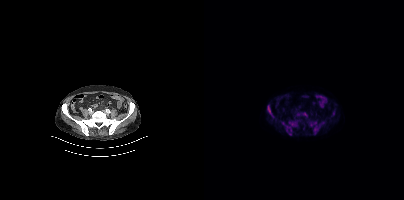
Coordinates are pixels of the whole 404×200 image, on the PET (right) panel. PSMA-avid tumor lesion bounding boxes (x1, y1, x2, y2): x1=281 y1=120 x2=297 y2=134; x1=310 y1=121 x2=324 y2=134; x1=267 y1=105 x2=274 y2=118; x1=302 y1=112 x2=307 y2=116; x1=333 y1=111 x2=334 y2=115. Small PSMA-avid focus (2 to 4 PET voxels across) near (center x, center y): (298, 114).